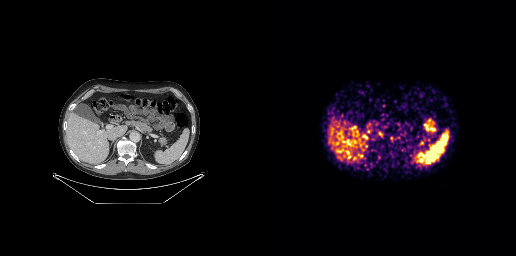
{"modality":"PSMA PET/CT","view":"axial","tracer":"[68Ga]Ga-PSMA-11","image_size":[516,256],"boxes_on":"pet_panel","coord_format":"x0,y0,x1,y1","lesion_bboxes":[[418,152,423,157]]}